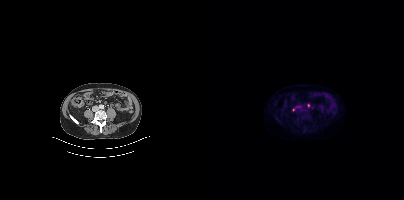
Coordinates are pixels of the whole 404×200 image, on the PET (right) panel. Small PSMA-avid focus (2 to 4 PET voxels across) near (center x, center y): (308, 105). Paired axial CT (left) and PSMA PET (right), 18F tracer. Acquired on Siemens Biograph mCT Flow 20. Slice 147 of 427.